Technique: Two-panel axial: CT | PSMA PET, 18F tracer. slice position z = -1477 mm.
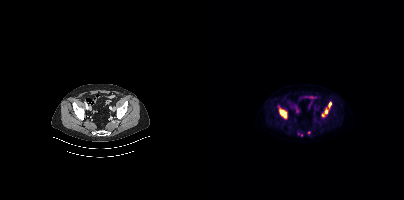
Findings: Coordinates are pixels of the whole 404×200 image, on the PET (right) panel. (showing 2 of 4 foci) PSMA-avid tumor lesion bounding boxes (x0,y0,x1,y1): [322,102,331,116], [279,109,286,118].